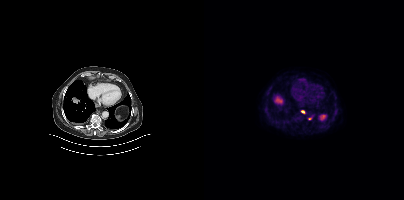
Paired axial CT (left) and PSMA PET (right), 18F-PSMA tracer. Acquired on Siemens Biograph mCT Flow 20. PET matrix 200×200, 4.1 mm in-plane voxel size. Coordinates are pixels of the whole 404×200 image, on the PET (right) panel. Small PSMA-avid focus (2 to 4 PET voxels across) near (center x, center y): (303, 111).